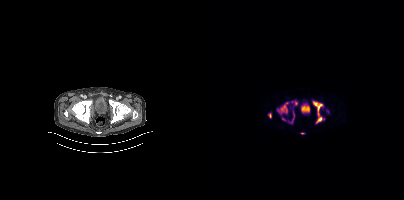
{"modality":"PSMA PET/CT","view":"axial","tracer":"18F","image_size":[404,200],"boxes_on":"pet_panel","coord_format":"x0,y0,x1,y1","partial":true,"lesion_bboxes":[[313,101,322,123],[277,102,288,114],[268,113,271,118]],"small_foci_centers":[[296,103],[283,119],[293,114]]}